Paired axial CT (left) and PSMA PET (right), [18F]PSMA-1007 tracer.
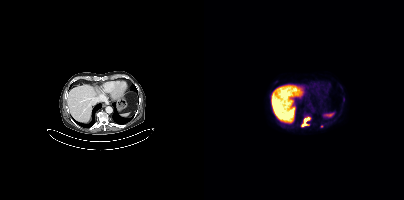
Coordinates are pixels of the whole 404×200 image, on the PET (right) panel. PSMA-avid tumor lesion bounding boxes:
| # | x0 | y0 | x1 | y1 |
|---|---|---|---|---|
| 1 | 302 | 117 | 310 | 126 |
| 2 | 343 | 97 | 344 | 101 |
Small PSMA-avid foci (2 to 4 PET voxels across) near (center x, center y): (321, 126); (281, 125).